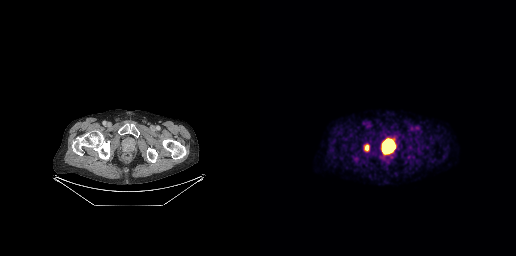
{"modality":"PSMA PET/CT","view":"axial","tracer":"18F","image_size":[516,256],"boxes_on":"pet_panel","coord_format":"x0,y0,x1,y1","lesion_bboxes":[[383,140,394,152],[364,144,369,151]]}